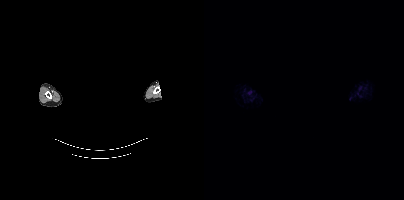
No tumor lesions annotated on this slice.
A rectangle over the head was blacked out to remove identifiable facial features.